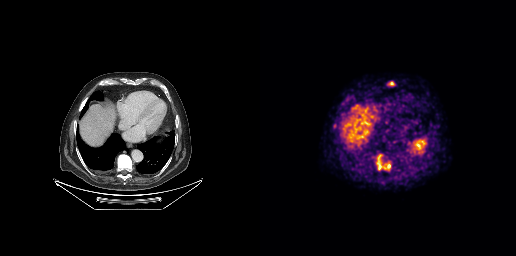
{"modality":"PSMA PET/CT","view":"axial","tracer":"68Ga-PSMA","image_size":[516,256],"boxes_on":"pet_panel","coord_format":"x0,y0,x1,y1","lesion_bboxes":[[376,154,390,170]],"small_foci_centers":[[391,83],[334,125]]}